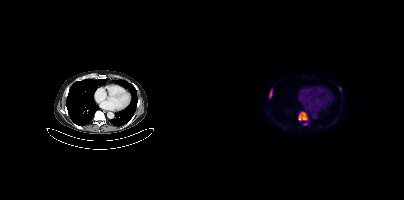
Left: CT. Right: PSMA PET, same axial level, 18F-PSMA tracer. Acquired on Siemens Biograph mCT Flow 20. Slice 269 of 429. PET matrix 200×200, 4.1 mm in-plane voxel size.
Coordinates are pixels of the whole 404×200 image, on the PET (right) panel. PSMA-avid tumor lesion bounding boxes (partial; 1 more focus not listed):
| # | x0 | y0 | x1 | y1 |
|---|---|---|---|---|
| 1 | 298 | 112 | 307 | 120 |
| 2 | 269 | 89 | 272 | 97 |
Small PSMA-avid focus (2 to 4 PET voxels across) near (center x, center y): (340, 88).